- Two-panel axial: CT | PSMA PET, 18F-PSMA tracer
- acquired on Siemens Biograph mCT Flow 20
- slice position z = -1031 mm
- PET matrix 200×200, 4.1 mm in-plane voxel size
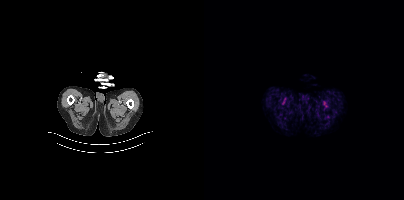
Findings: This slice has no annotated PSMA-avid lesion.